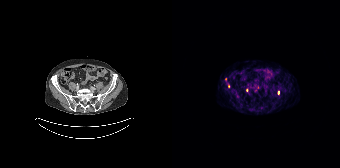
modality: PSMA PET/CT | tracer: 68Ga-PSMA | view: axial | PET matrix: 168×168
Coordinates are pixels of the whole 340×168 image, on the PET (right) panel. Small PSMA-avid foci (2 to 4 PET voxels across) near (center x, center y): (228, 86) / (246, 90) / (278, 92) / (237, 96).